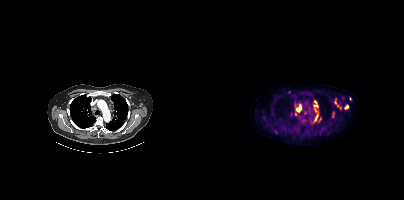
Coordinates are pixels of the whole 404×200 image, on the PET (right) panel. (showing 10 of 12 foci) PSMA-avid tumor lesion bounding boxes (x0, y0)-(x1, y1): (295, 104)-(301, 116) / (314, 100)-(318, 107) / (311, 115)-(318, 123) / (335, 98)-(341, 109) / (332, 112)-(334, 117). Small PSMA-avid foci (2 to 4 PET voxels across) near (center x, center y): (346, 106) / (315, 110) / (350, 98) / (304, 113) / (320, 119).
modality: PSMA PET/CT | tracer: [18F]PSMA-1007 | view: axial | PET matrix: 200×200